Left: CT. Right: PSMA PET, same axial level, 18F tracer.
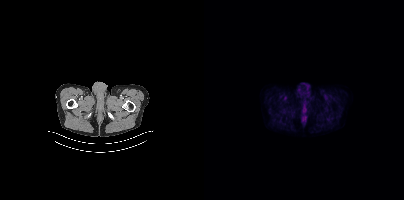
This slice has no annotated PSMA-avid lesion.